modality: PSMA PET/CT | tracer: 18F-PSMA | view: axial | PET matrix: 200×200
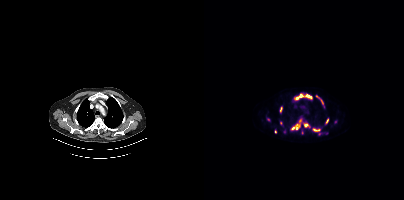
Coordinates are pixels of the whole 404×200 image, on the PET (right) panel. (showing 11 of 13 foci) PSMA-avid tumor lesion bounding boxes (x0,y0,x1,y1): [291,124,300,129]; [313,128,320,131]; [296,94,302,99]; [304,123,308,127]; [306,94,311,98]; [326,119,328,123]; [321,100,323,104]; [280,107,281,111]. Small PSMA-avid foci (2 to 4 PET voxels across) near (center x, center y): (300, 121); (317, 96); (275, 131).